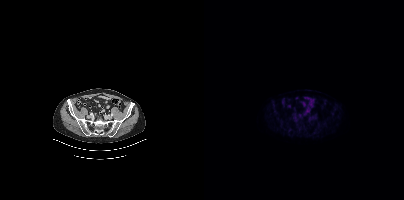
Only PSMA-avid lesion pieces thinner than 2 PET voxels on this slice (not listed).